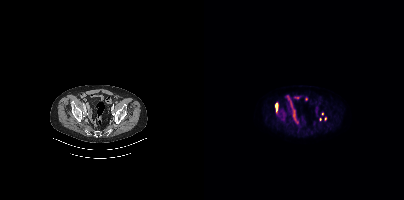
Paired axial CT (left) and PSMA PET (right), [18F]PSMA-1007 tracer. PET matrix 200×200, 4.1 mm in-plane voxel size. Coordinates are pixels of the whole 404×200 image, on the PET (right) panel. (showing 1 of 4 foci) PSMA-avid tumor lesion bounding box (x1, y1, x2, y2): x1=275 y1=103 x2=277 y2=110.